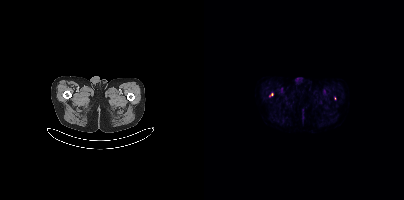
Coordinates are pixels of the whole 404×200 image, on the PET (right) panel. (showing 1 of 2 foci) Small PSMA-avid focus (2 to 4 PET voxels across) near (center x, center y): (271, 94). Left: CT. Right: PSMA PET, same axial level, 18F-PSMA tracer. Slice 24 of 387.